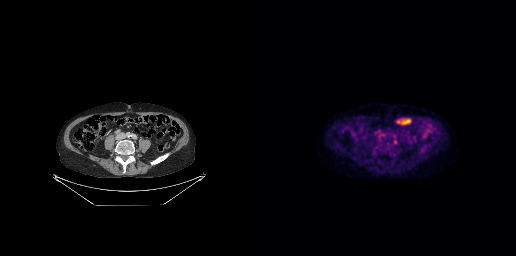
Left: CT. Right: PSMA PET, same axial level, 18F-PSMA tracer. Acquired on GE Discovery 690. Slice 99 of 263. PET matrix 256×256, 2.7 mm in-plane voxel size. Coordinates are pixels of the whole 516×256 image, on the PET (right) panel. Small PSMA-avid focus (2 to 4 PET voxels across) near (center x, center y): (395, 141).